Two-panel axial: CT | PSMA PET, 68Ga tracer.
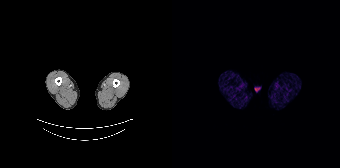
No tumor lesions annotated on this slice.